Two-panel axial: CT | PSMA PET, 18F tracer.
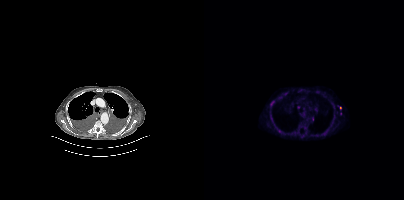
Coordinates are pixels of the whole 404×200 image, on the PET (right) panel. (showing 7 of 10 foci) PSMA-avid tumor lesion bounding box (x1, y1, x2, y2): x1=270 y1=101 x2=274 y2=105. Small PSMA-avid foci (2 to 4 PET voxels across) near (center x, center y): (312, 118) | (279, 131) | (299, 91) | (340, 107) | (294, 132) | (324, 133).